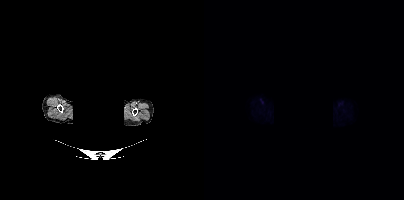
Two-panel axial: CT | PSMA PET, [18F]PSMA-1007 tracer. Acquired on Siemens Biograph mCT Flow 20. The face region was removed for patient privacy by blanking a rectangle over the head. This slice has no annotated PSMA-avid lesion.